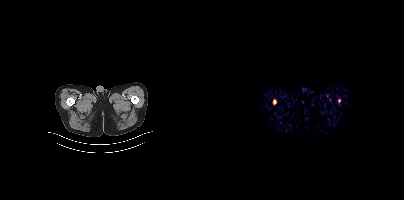
Coordinates are pixels of the whole 404×200 image, on the PET (right) panel. Small PSMA-avid foci (2 to 4 PET voxels across) near (center x, center y): (274, 101) (339, 100).
modality: PSMA PET/CT | tracer: [18F]PSMA-1007 | view: axial